modality: PSMA PET/CT | tracer: 18F-PSMA | view: axial | deidentification: privacy mask over head
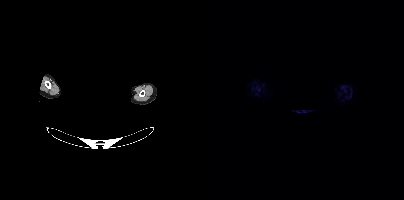
No PSMA-avid tumor lesions on this slice.